modality: PSMA PET/CT | tracer: 68Ga | view: axial
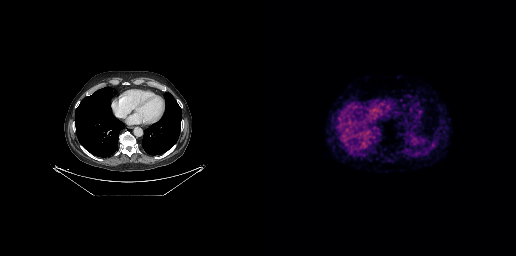
Negative for PSMA-avid disease on this slice.